Left: CT. Right: PSMA PET, same axial level, 18F-PSMA tracer. Slice position z = -1232 mm.
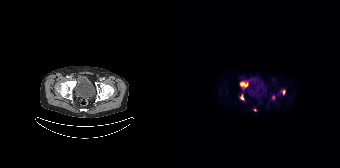
Coordinates are pixels of the whole 340×168 image, on the PET (right) panel. PSMA-avid tumor lesion bounding boxes:
| # | x0 | y0 | x1 | y1 |
|---|---|---|---|---|
| 1 | 240 | 81 | 248 | 88 |
| 2 | 240 | 94 | 243 | 99 |
| 3 | 283 | 90 | 285 | 94 |
Small PSMA-avid foci (2 to 4 PET voxels across) near (center x, center y): (273, 97); (255, 109).